- Two-panel axial: CT | PSMA PET, 18F tracer
- PET matrix 200×200, 4.1 mm in-plane voxel size
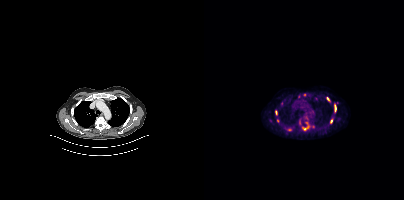
Findings: Coordinates are pixels of the whole 404×200 image, on the PET (right) panel. (showing 6 of 10 foci) PSMA-avid tumor lesion bounding boxes (x0, y0)-(x1, y1): (302, 122)-(309, 130); (334, 104)-(336, 111); (275, 110)-(277, 114); (330, 119)-(332, 123). Small PSMA-avid foci (2 to 4 PET voxels across) near (center x, center y): (328, 98); (277, 120).